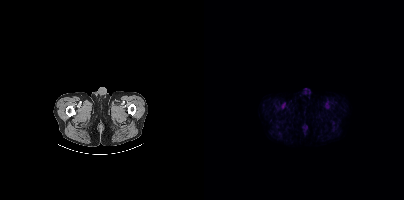
{"modality":"PSMA PET/CT","view":"axial","tracer":"[18F]PSMA-1007","image_size":[404,200],"boxes_on":"pet_panel","coord_format":"x0,y0,x1,y1","psma_avid_lesions":false}